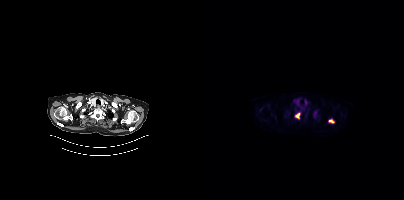
Paired axial CT (left) and PSMA PET (right), [18F]PSMA-1007 tracer. PET matrix 200×200, 4.1 mm in-plane voxel size.
Coordinates are pixels of the whole 404×200 image, on the PET (right) panel. PSMA-avid tumor lesion bounding boxes:
| # | x0 | y0 | x1 | y1 |
|---|---|---|---|---|
| 1 | 295 | 113 | 299 | 118 |
| 2 | 329 | 119 | 334 | 122 |